Technique: Left: CT. Right: PSMA PET, same axial level, [18F]PSMA-1007 tracer. acquired on Siemens Biograph mCT Flow 20. slice position z = -1178 mm.
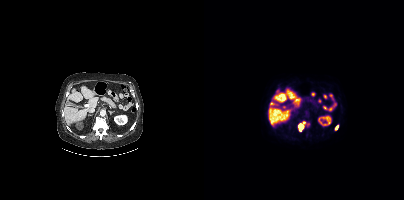
Findings: Coordinates are pixels of the whole 404×200 image, on the PET (right) panel. PSMA-avid tumor lesion bounding boxes (x0, y0)-(x1, y1): (298, 121)-(305, 131) / (335, 125)-(338, 129).